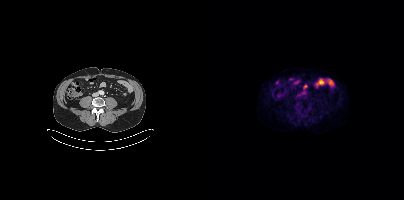
{"modality":"PSMA PET/CT","view":"axial","tracer":"18F","image_size":[404,200],"boxes_on":"pet_panel","coord_format":"x0,y0,x1,y1","psma_avid_lesions":false}